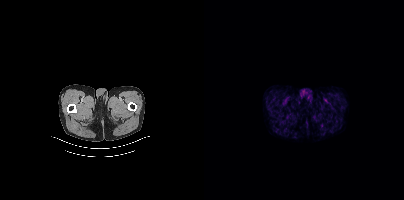
Technique: Paired axial CT (left) and PSMA PET (right), [18F]PSMA-1007 tracer. acquired on Siemens Biograph mCT Flow 20. slice position z = -864 mm.
Findings: No tumor lesions annotated on this slice.